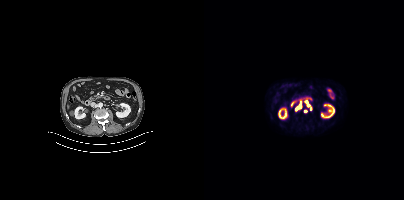
Technique: Paired axial CT (left) and PSMA PET (right), 18F-PSMA tracer. slice position z = -1174 mm.
Findings: Coordinates are pixels of the whole 404×200 image, on the PET (right) panel. (showing 6 of 7 foci) Small PSMA-avid foci (2 to 4 PET voxels across) near (center x, center y): (300, 105) / (300, 101) / (306, 101) / (307, 105) / (296, 108) / (310, 108).